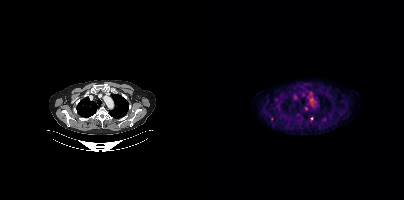
{"modality":"PSMA PET/CT","view":"axial","tracer":"[18F]PSMA-1007","image_size":[404,200],"boxes_on":"pet_panel","coord_format":"x0,y0,x1,y1","partial":true,"lesion_bboxes":[],"small_foci_centers":[[324,119],[311,118],[271,118]]}